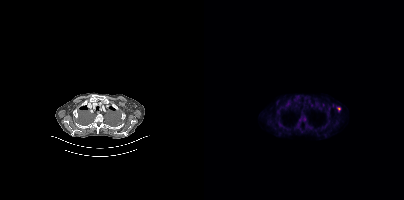
Coordinates are pixels of the whole 404×200 image, on the PET (right) panel. Small PSMA-avid foci (2 to 4 PET voxels across) near (center x, center y): (304, 119) / (338, 108) / (311, 105) / (288, 101) / (323, 104).